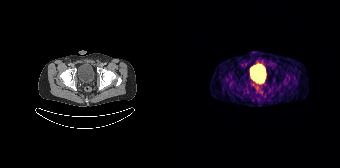
Left: CT. Right: PSMA PET, same axial level, [68Ga]Ga-PSMA-11 tracer. Slice 51 of 195. PET matrix 168×168, 4.1 mm in-plane voxel size. Only PSMA-avid lesion pieces thinner than 2 PET voxels on this slice (not listed).